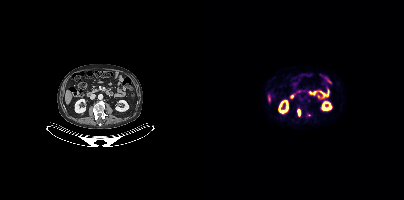
Technique: Paired axial CT (left) and PSMA PET (right), 18F tracer. PET matrix 200×200, 4.1 mm in-plane voxel size.
Findings: Coordinates are pixels of the whole 404×200 image, on the PET (right) panel. PSMA-avid tumor lesion bounding box (x1, y1, x2, y2): x1=297 y1=109 x2=300 y2=115. Small PSMA-avid focus (2 to 4 PET voxels across) near (center x, center y): (309, 114).